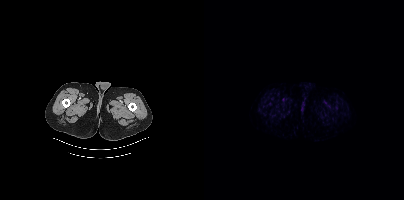
{"modality":"PSMA PET/CT","view":"axial","tracer":"[18F]PSMA-1007","image_size":[404,200],"boxes_on":"pet_panel","coord_format":"x0,y0,x1,y1","psma_avid_lesions":false}